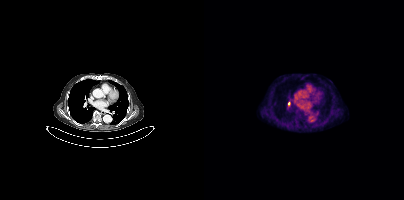
Coordinates are pixels of the whole 404×200 image, on the PET (right) panel. Small PSMA-avid focus (2 to 4 PET voxels across) near (center x, center y): (288, 103).